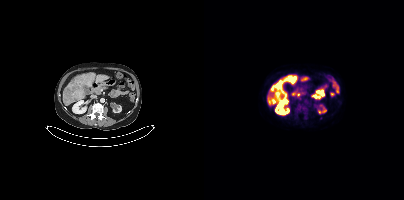
modality: PSMA PET/CT | tracer: 18F | view: axial
Coordinates are pixels of the whole 404×200 image, on the PET (right) panel. (showing 2 of 3 foci) PSMA-avid tumor lesion bounding boxes (x1, y1, x2, y2): x1=276 y1=81 x2=282 y2=88; x1=290 y1=80 x2=295 y2=84.